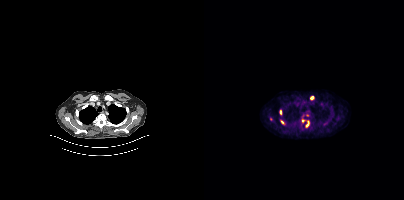
- Paired axial CT (left) and PSMA PET (right), 18F tracer
- acquired on Siemens Biograph mCT Flow 20
Findings: Coordinates are pixels of the whole 404×200 image, on the PET (right) panel. (showing 5 of 7 foci) PSMA-avid tumor lesion bounding boxes (x0, y0)-(x1, y1): (305, 120)-(309, 127); (310, 96)-(314, 99); (280, 120)-(284, 124); (279, 110)-(281, 114). Small PSMA-avid focus (2 to 4 PET voxels across) near (center x, center y): (303, 120).